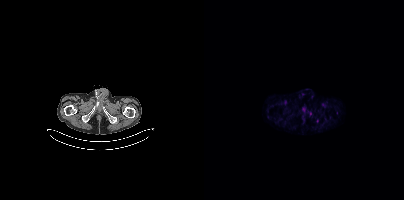
Coordinates are pixels of the whole 404×200 image, on the PET (right) panel. Small PSMA-avid focus (2 to 4 PET voxels across) near (center x, center y): (317, 120).